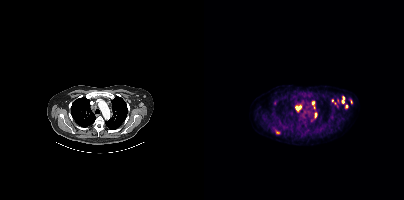
Coordinates are pixels of the whole 404×200 image, on the PET (right) panel. (showing 10 of 16 foci) PSMA-avid tumor lesion bounding boxes (x1, y1, x2, y2): x1=296 y1=105 x2=300 y2=109; x1=335 y1=103 x2=338 y2=107; x1=315 y1=113 x2=316 y2=117. Small PSMA-avid foci (2 to 4 PET voxels across) near (center x, center y): (313, 102); (277, 132); (343, 101); (275, 102); (343, 97); (346, 106); (332, 100).